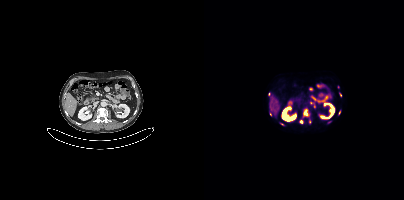
{"modality":"PSMA PET/CT","view":"axial","tracer":"18F","image_size":[404,200],"boxes_on":"pet_panel","coord_format":"x0,y0,x1,y1","partial":true,"lesion_bboxes":[[304,110,309,115],[327,121,331,123]],"small_foci_centers":[[310,121],[301,121],[281,124],[339,112],[270,114]]}